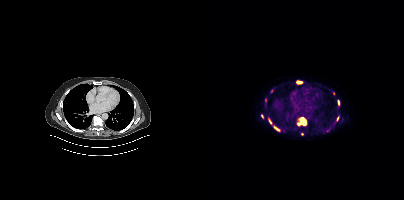
{"image_size":[404,200],"boxes_on":"pet_panel","coord_format":"x0,y0,x1,y1","partial":true,"lesion_bboxes":[[297,117,306,125],[296,81,302,83],[338,100,339,105],[269,119,271,123]],"small_foci_centers":[[275,127],[302,134],[262,116],[337,118]],"modality":"PSMA PET/CT","view":"axial","tracer":"18F"}